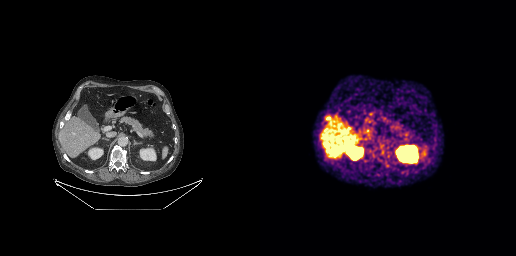
Two-panel axial: CT | PSMA PET, 18F-PSMA tracer. Acquired on GE Discovery 690. No PSMA-avid tumor lesions on this slice.